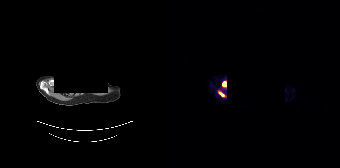
{"image_size":[340,168],"boxes_on":"pet_panel","coord_format":"x0,y0,x1,y1","lesion_bboxes":[[222,82,226,85]],"small_foci_centers":[[220,94]],"deidentification":"facial region redacted","modality":"PSMA PET/CT","view":"axial","tracer":"68Ga"}